Paired axial CT (left) and PSMA PET (right), 68Ga-PSMA tracer. Acquired on Siemens Biograph 64-4R TruePoint. Slice position z = -1224 mm. PET matrix 168×168, 4.1 mm in-plane voxel size.
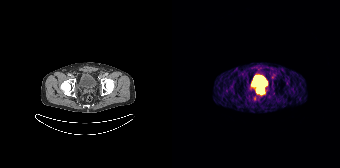
Coordinates are pixels of the whole 340×168 image, on the PET (right) panel. PSMA-avid tumor lesion bounding boxes:
| # | x0 | y0 | x1 | y1 |
|---|---|---|---|---|
| 1 | 256 | 86 | 263 | 93 |
Small PSMA-avid focus (2 to 4 PET voxels across) near (center x, center y): (254, 98).